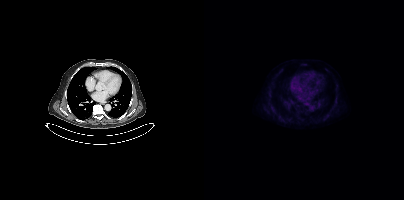
This slice has no annotated PSMA-avid lesion.